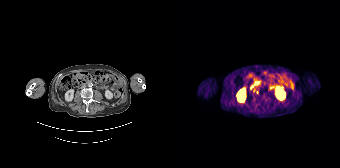
Coordinates are pixels of the whole 340×168 image, on the PET (right) panel. Small PSMA-avid focus (2 to 4 PET voxels across) near (center x, center y): (257, 92).